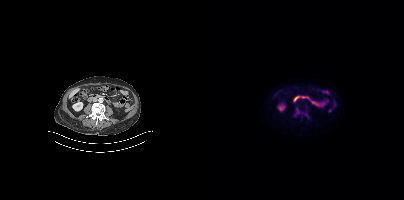
{"modality":"PSMA PET/CT","view":"axial","tracer":"18F-PSMA","image_size":[404,200],"boxes_on":"pet_panel","coord_format":"x0,y0,x1,y1","lesion_bboxes":[[294,107,300,116],[305,113,308,117]],"small_foci_centers":[[302,112]]}